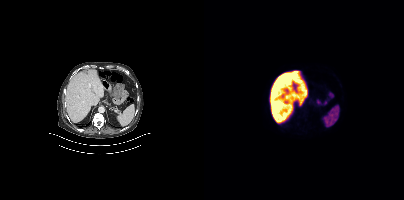
{"modality":"PSMA PET/CT","view":"axial","tracer":"18F-PSMA","image_size":[404,200],"boxes_on":"pet_panel","coord_format":"x0,y0,x1,y1","psma_avid_lesions":false}